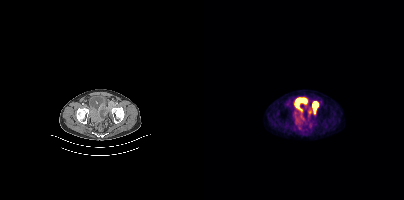
{"modality":"PSMA PET/CT","view":"axial","tracer":"18F-PSMA","image_size":[404,200],"boxes_on":"pet_panel","coord_format":"x0,y0,x1,y1","lesion_bboxes":[[312,102,318,112]]}